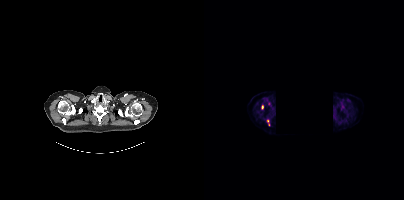
Left: CT. Right: PSMA PET, same axial level, 18F tracer. Slice position z = 160 mm. Part of this slice was blanked for de-identification. Coordinates are pixels of the whole 404×200 image, on the PET (right) panel. (showing 2 of 4 foci) Small PSMA-avid foci (2 to 4 PET voxels across) near (center x, center y): (269, 103) | (262, 107).